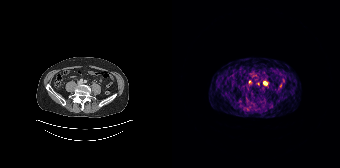
Findings: Coordinates are pixels of the whole 340×168 image, on the PET (right) panel. Small PSMA-avid focus (2 to 4 PET voxels across) near (center x, center y): (265, 83).
- Paired axial CT (left) and PSMA PET (right), [68Ga]Ga-PSMA-11 tracer
- acquired on Siemens Biograph 64-4R TruePoint
- PET matrix 168×168, 4.1 mm in-plane voxel size